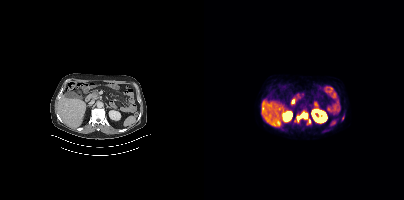
Coordinates are pixels of the whole 404×200 image, on the PET (right) panel. (showing 1 of 2 foci) PSMA-avid tumor lesion bounding box (x1, y1, x2, y2): x1=297 y1=114 x2=307 y2=119.